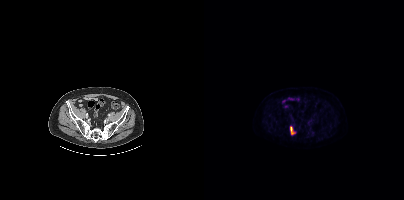
Technique: Two-panel axial: CT | PSMA PET, 18F tracer. slice position z = -1487 mm. PET matrix 200×200, 4.1 mm in-plane voxel size.
Findings: Coordinates are pixels of the whole 404×200 image, on the PET (right) panel. PSMA-avid tumor lesion bounding box (x0, y0)-(x1, y1): (290, 126)-(294, 134).